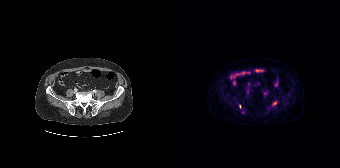
Coordinates are pixels of the whole 340×168 image, on the PET (right) panel. Small PSMA-avid foci (2 to 4 PET voxels across) near (center x, center y): (239, 106); (274, 102); (242, 112).